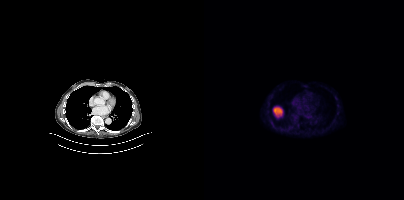
{"modality":"PSMA PET/CT","view":"axial","tracer":"[18F]PSMA-1007","image_size":[404,200],"boxes_on":"pet_panel","coord_format":"x0,y0,x1,y1","psma_avid_lesions":false}